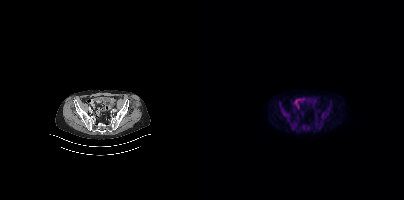
Left: CT. Right: PSMA PET, same axial level, 18F-PSMA tracer. Slice position z = -735 mm. No tumor lesions annotated on this slice.